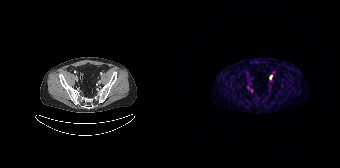
Coordinates are pixels of the whole 340×168 image, on the PET (right) panel. PSMA-avid tumor lesion bounding boxes:
| # | x0 | y0 | x1 | y1 |
|---|---|---|---|---|
| 1 | 270 | 75 | 272 | 79 |
Two-panel axial: CT | PSMA PET, 68Ga-PSMA tracer. Acquired on Siemens Biograph 64-4R TruePoint. PET matrix 168×168, 4.1 mm in-plane voxel size.